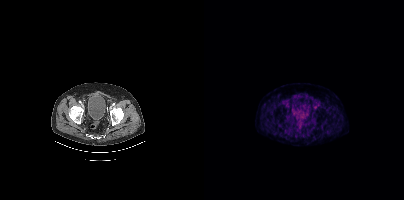
- Paired axial CT (left) and PSMA PET (right), 18F-PSMA tracer
- slice 100 of 448
Findings: Negative for PSMA-avid disease on this slice.